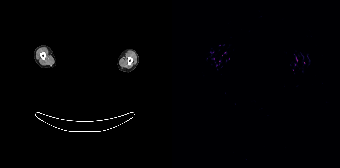
No tumor lesions annotated on this slice.
modality: PSMA PET/CT | tracer: 18F | view: axial | de-identification: head region blanked (face removed)